Technique: Two-panel axial: CT | PSMA PET, 18F-PSMA tracer. acquired on Siemens Biograph mCT Flow 20. PET matrix 200×200, 4.1 mm in-plane voxel size.
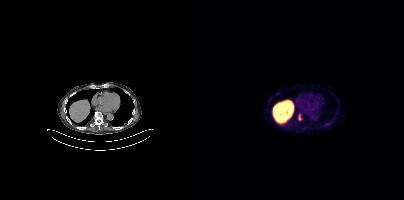
Findings: Coordinates are pixels of the whole 404×200 image, on the PET (right) panel. PSMA-avid tumor lesion bounding box (x0, y0)-(x1, y1): (298, 114)-(301, 120). Small PSMA-avid focus (2 to 4 PET voxels across) near (center x, center y): (277, 93).